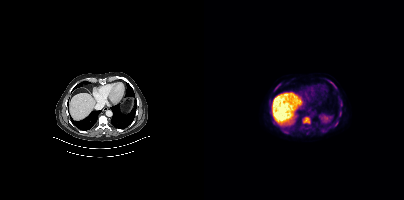
Coordinates are pixels of the whole 404×200 image, on the PET (right) panel. (showing 7 of 8 foci) PSMA-avid tumor lesion bounding boxes (x1, y1, x2, y2): x1=303 y1=117 x2=310 y2=123 / x1=282 y1=130 x2=288 y2=133 / x1=273 y1=84 x2=280 y2=91 / x1=333 y1=121 x2=338 y2=126 / x1=330 y1=81 x2=336 y2=87 / x1=339 y1=111 x2=341 y2=116 / x1=340 y1=102 x2=342 y2=106.